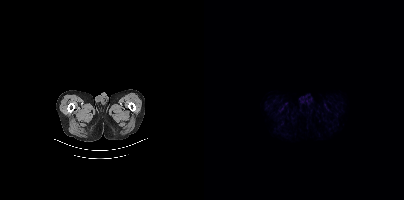
Left: CT. Right: PSMA PET, same axial level, 18F tracer. Acquired on Siemens Biograph mCT Flow 20. PET matrix 200×200, 4.1 mm in-plane voxel size. This slice has no annotated PSMA-avid lesion.